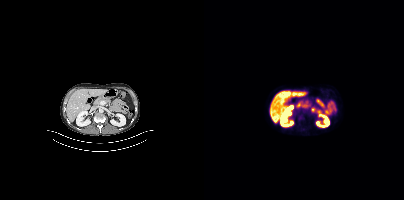
modality: PSMA PET/CT | tracer: [18F]PSMA-1007 | view: axial
This slice has no annotated PSMA-avid lesion.